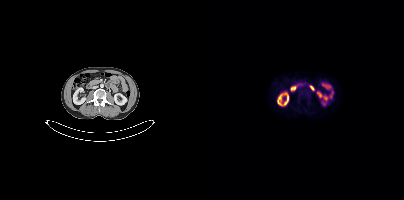
This slice has no annotated PSMA-avid lesion.
modality: PSMA PET/CT | tracer: [18F]PSMA-1007 | view: axial | PET matrix: 200×200